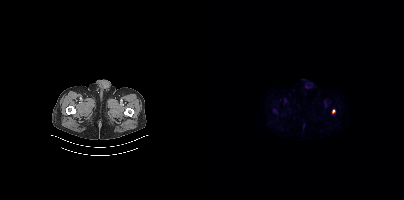
{"image_size":[404,200],"boxes_on":"pet_panel","coord_format":"x0,y0,x1,y1","lesion_bboxes":[[332,109,335,113]],"modality":"PSMA PET/CT","view":"axial","tracer":"18F"}